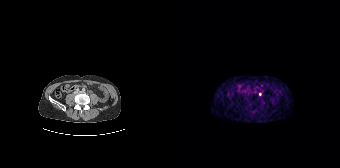
Coordinates are pixels of the whole 340×168 image, on the PET (right) panel. Small PSMA-avid focus (2 to 4 PET voxels across) near (center x, center y): (259, 94).